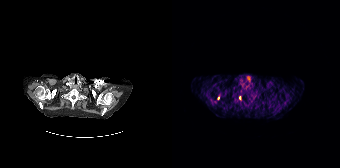
Coordinates are pixels of the whole 340×168 image, on the PET (right) panel. (showing 1 of 2 foci) Small PSMA-avid focus (2 to 4 PET voxels across) near (center x, center y): (239, 97). Paired axial CT (left) and PSMA PET (right), 68Ga tracer.